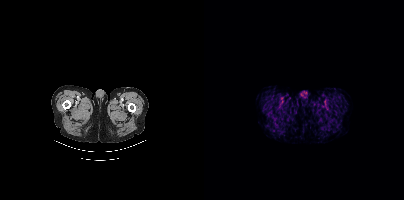
Findings: No PSMA-avid tumor lesions on this slice.
Technique: Two-panel axial: CT | PSMA PET, 18F tracer.